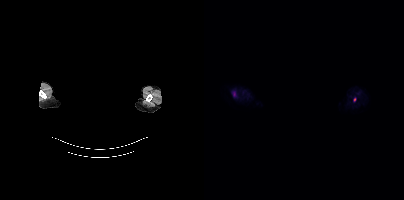
Coordinates are pixels of the whole 404×200 image, on the PET (right) panel. Small PSMA-avid focus (2 to 4 PET voxels across) near (center x, center y): (354, 99).
The face region was removed for patient privacy by blanking a rectangle over the head.